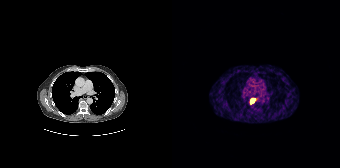
{"image_size":[340,168],"boxes_on":"pet_panel","coord_format":"x0,y0,x1,y1","lesion_bboxes":[[250,98,255,103]],"modality":"PSMA PET/CT","view":"axial","tracer":"68Ga"}